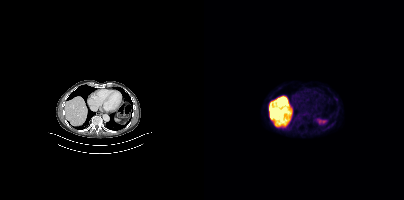
No tumor lesions annotated on this slice.